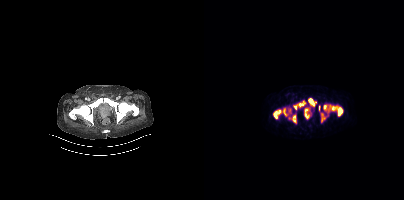
modality: PSMA PET/CT | tracer: [68Ga]Ga-PSMA-11 | view: axial | PET matrix: 200×200
This slice has no annotated PSMA-avid lesion.